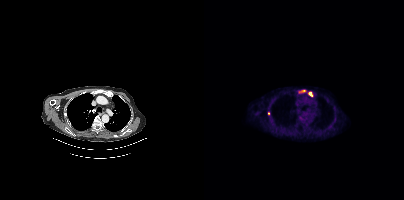
{"image_size":[404,200],"boxes_on":"pet_panel","coord_format":"x0,y0,x1,y1","lesion_bboxes":[[308,91,313,96],[299,90,305,92]],"small_foci_centers":[[268,113]],"modality":"PSMA PET/CT","view":"axial","tracer":"18F-PSMA"}